modality: PSMA PET/CT | tracer: [18F]PSMA-1007 | view: axial
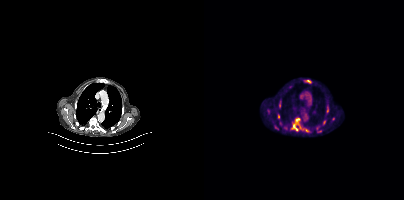
Coordinates are pixels of the whole 404×200 image, on the PET (right) panel. (showing 10 of 11 foci) PSMA-avid tumor lesion bounding boxes (x1, y1, x2, y2): x1=292 y1=120 x2=300 y2=128 | x1=283 y1=125 x2=287 y2=129 | x1=274 y1=125 x2=278 y2=130 | x1=279 y1=103 x2=280 y2=107 | x1=278 y1=114 x2=279 y2=119. Small PSMA-avid foci (2 to 4 PET voxels across) near (center x, center y): (317, 127) | (290, 87) | (268, 111) | (320, 130) | (310, 131).